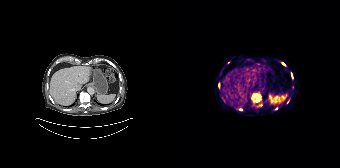
Coordinates are pixels of the whole 340×168 image, on the PET (right) panel. PSMA-avid tumor lesion bounding boxes (x0,y0,x1,y1): [291,73,292,78]; [218,83,219,87]. Small PSMA-avid foci (2 to 4 PET voxels across) near (center x, center y): (257, 95); (283, 63); (257, 100); (240, 109); (253, 96); (292, 87); (276, 108).
modality: PSMA PET/CT | tracer: 68Ga-PSMA | view: axial | PET matrix: 168×168